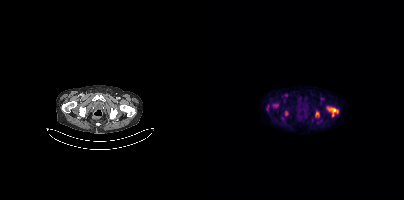
Coordinates are pixels of the whole 404×200 image, on the PET (right) panel. PSMA-avid tumor lesion bounding boxes (x0,y0,x1,y1): [327,107,338,116], [285,111,287,115]. Small PSMA-avid foci (2 to 4 PET voxels across) near (center x, center y): (317, 113), (276, 105).